modality: PSMA PET/CT | tracer: 18F-PSMA | view: axial
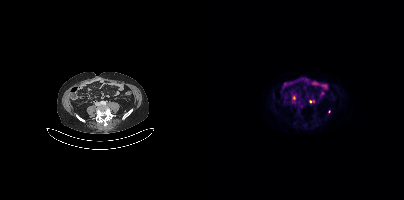
Coordinates are pixels of the whole 404×200 image, on the PET (right) panel. (showing 2 of 3 foci) Small PSMA-avid foci (2 to 4 PET voxels across) near (center x, center y): (310, 101); (329, 111).